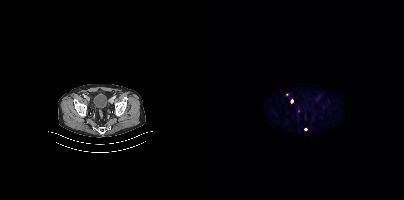
Technique: Two-panel axial: CT | PSMA PET, [18F]PSMA-1007 tracer.
Findings: Coordinates are pixels of the whole 404×200 image, on the PET (right) panel. (showing 1 of 2 foci) Small PSMA-avid focus (2 to 4 PET voxels across) near (center x, center y): (298, 111).